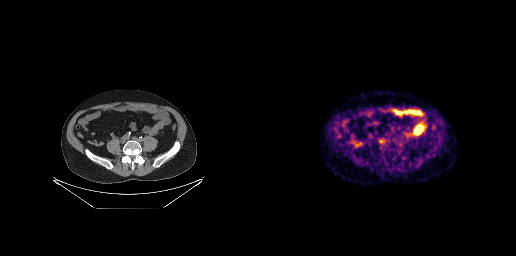
{"modality":"PSMA PET/CT","view":"axial","tracer":"[68Ga]Ga-PSMA-11","image_size":[516,256],"boxes_on":"pet_panel","coord_format":"x0,y0,x1,y1","lesion_bboxes":[],"small_foci_centers":[[380,140]]}